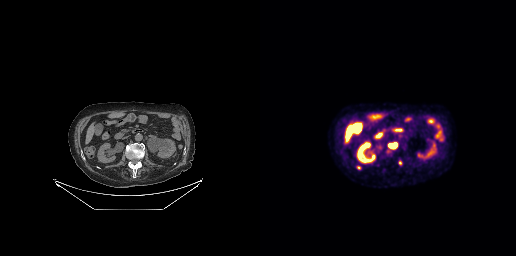
{"modality":"PSMA PET/CT","view":"axial","tracer":"[18F]PSMA-1007","image_size":[516,256],"boxes_on":"pet_panel","coord_format":"x0,y0,x1,y1","lesion_bboxes":[[388,142,397,149]],"small_foci_centers":[[358,167],[400,162],[388,151]]}